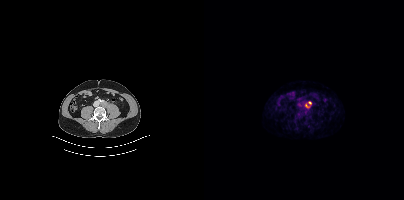
Left: CT. Right: PSMA PET, same axial level, 18F-PSMA tracer.
Coordinates are pixels of the whole 404×200 image, on the PET (right) panel. PSMA-avid tumor lesion bounding boxes:
| # | x0 | y0 | x1 | y1 |
|---|---|---|---|---|
| 1 | 305 | 103 | 309 | 107 |
Small PSMA-avid focus (2 to 4 PET voxels across) near (center x, center y): (309, 102).